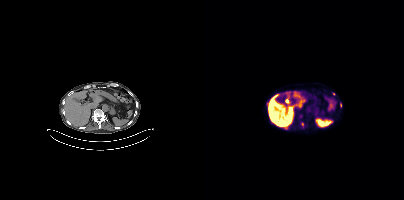
Left: CT. Right: PSMA PET, same axial level, [18F]PSMA-1007 tracer. Slice position z = -678 mm. Coordinates are pixels of the whole 404×200 image, on the PET (right) panel. Small PSMA-avid foci (2 to 4 PET voxels across) near (center x, center y): (302, 124); (333, 93); (340, 105).